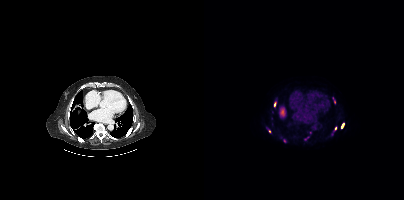
Two-panel axial: CT | PSMA PET, 18F-PSMA tracer. Slice position z = -1062 mm.
Coordinates are pixels of the whole 404×200 image, on the PET (right) panel. PSMA-avid tumor lesion bounding boxes (partial; 2 more foci not listed):
| # | x0 | y0 | x1 | y1 |
|---|---|---|---|---|
| 1 | 341 | 123 | 344 | 128 |
| 2 | 274 | 102 | 275 | 106 |
Small PSMA-avid foci (2 to 4 PET voxels across) near (center x, center y): (269, 130); (306, 138); (284, 141).